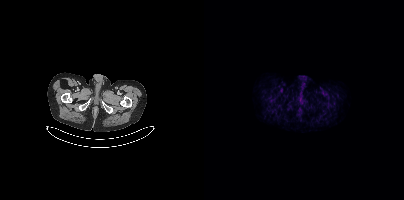
No tumor lesions annotated on this slice.